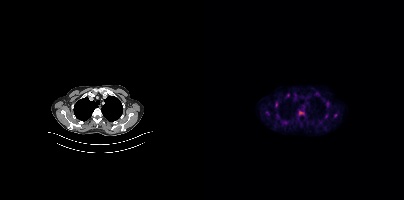
Findings: Coordinates are pixels of the whole 404×200 image, on the PET (right) panel. PSMA-avid tumor lesion bounding boxes (x1, y1, x2, y2): x1=326 y1=101 x2=329 y2=107; x1=325 y1=114 x2=327 y2=118. Small PSMA-avid foci (2 to 4 PET voxels across) near (center x, center y): (335, 115); (284, 122); (267, 113); (277, 115); (320, 122).
- Paired axial CT (left) and PSMA PET (right), 18F-PSMA tracer
- PET matrix 200×200, 4.1 mm in-plane voxel size